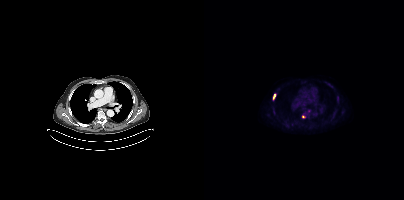
{"image_size":[404,200],"boxes_on":"pet_panel","coord_format":"x0,y0,x1,y1","partial":true,"lesion_bboxes":[[273,94,275,98]],"small_foci_centers":[[308,110]],"modality":"PSMA PET/CT","view":"axial","tracer":"18F"}